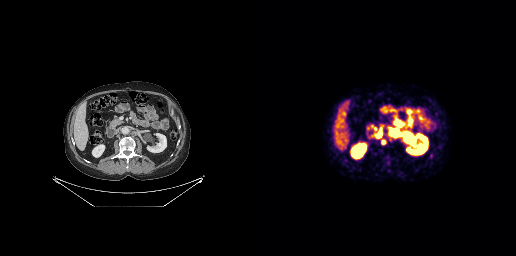
- Left: CT. Right: PSMA PET, same axial level, 68Ga tracer
Findings: Coordinates are pixels of the whole 516×256 image, on the PET (right) panel. PSMA-avid tumor lesion bounding boxes (x0,y0,x1,y1): [388,128,400,136], [377,132,381,137], [381,140,385,144]. Small PSMA-avid focus (2 to 4 PET voxels across) near (center x, center y): (390, 139).